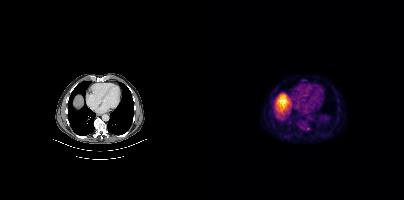
{"modality":"PSMA PET/CT","view":"axial","tracer":"18F","image_size":[404,200],"boxes_on":"pet_panel","coord_format":"x0,y0,x1,y1","lesion_bboxes":[],"small_foci_centers":[[307,128]]}